Two-panel axial: CT | PSMA PET, [18F]PSMA-1007 tracer. Acquired on Siemens Biograph mCT Flow 20. Slice position z = -856 mm.
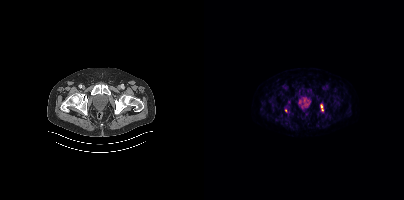
Coordinates are pixels of the whole 404×200 image, on the PET (right) panel. PSMA-avid tumor lesion bounding boxes:
| # | x0 | y0 | x1 | y1 |
|---|---|---|---|---|
| 1 | 320 | 105 | 323 | 111 |
Small PSMA-avid focus (2 to 4 PET voxels across) near (center x, center y): (285, 110).